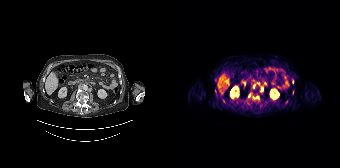
Left: CT. Right: PSMA PET, same axial level, 68Ga tracer. Slice position z = -1040 mm. Coordinates are pixels of the whole 340×168 image, on the PET (right) panel. (showing 5 of 8 foci) PSMA-avid tumor lesion bounding boxes (x0, y0)-(x1, y1): (253, 82)-(259, 87) | (261, 87)-(263, 91) | (254, 96)-(258, 98). Small PSMA-avid foci (2 to 4 PET voxels across) near (center x, center y): (249, 95) | (260, 105).